Left: CT. Right: PSMA PET, same axial level, 18F tracer. Acquired on Siemens Biograph mCT Flow 20. Slice position z = -1034 mm. PET matrix 200×200, 4.1 mm in-plane voxel size.
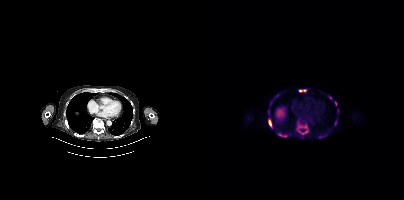
Coordinates are pixels of the whole 404×200 image, on the PET (right) panel. PSMA-avid tumor lesion bounding boxes (partial; 2 more foci not listed):
| # | x0 | y0 | x1 | y1 |
|---|---|---|---|---|
| 1 | 296 | 127 | 307 | 134 |
| 2 | 277 | 133 | 287 | 137 |
| 3 | 268 | 119 | 271 | 126 |
| 4 | 299 | 89 | 306 | 91 |
| 5 | 328 | 96 | 332 | 99 |
| 6 | 318 | 136 | 322 | 138 |
| 7 | 334 | 101 | 337 | 105 |
| 8 | 335 | 121 | 336 | 125 |
Small PSMA-avid foci (2 to 4 PET voxels across) near (center x, center y): (305, 126); (268, 111); (337, 111).